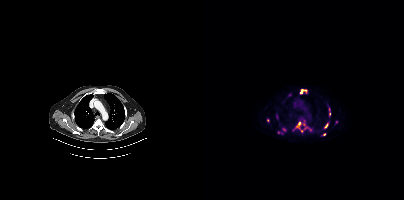
Technique: Paired axial CT (left) and PSMA PET (right), 18F tracer. acquired on Siemens Biograph mCT Flow 20. PET matrix 200×200, 4.1 mm in-plane voxel size.
Findings: Coordinates are pixels of the whole 404×200 image, on the PET (right) panel. (showing 6 of 11 foci) PSMA-avid tumor lesion bounding boxes (x0, y0)-(x1, y1): (296, 122)-(300, 128) / (300, 89)-(303, 93) / (325, 123)-(328, 128). Small PSMA-avid foci (2 to 4 PET voxels across) near (center x, center y): (324, 134) / (276, 116) / (301, 130).